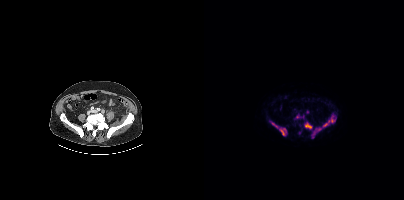
Coordinates are pixels of the whole 404×200 image, on the PET (right) panel. (showing 4 of 5 foci) PSMA-avid tumor lesion bounding boxes (x0, y0)-(x1, y1): (311, 113)-(335, 138); (271, 122)-(286, 135); (304, 122)-(311, 128). Small PSMA-avid focus (2 to 4 PET voxels across) near (center x, center y): (297, 116).